An anonymization step blacked out a rectangle over the head in this scan.
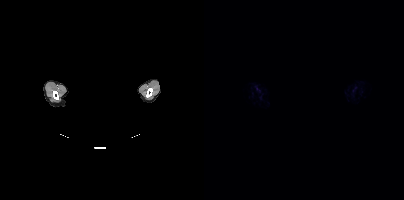
No PSMA-avid tumor lesions on this slice.